Paired axial CT (left) and PSMA PET (right), 18F-PSMA tracer. Acquired on Siemens Biograph mCT Flow 20. Slice position z = -811 mm.
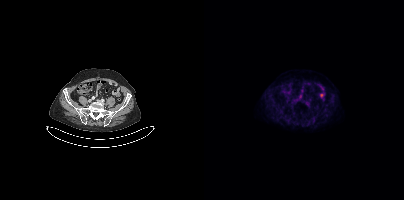
No PSMA-avid tumor lesions on this slice.